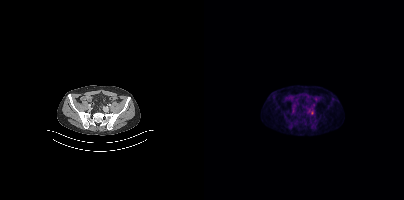
Coordinates are pixels of the whole 404×200 image, on the PET (right) panel. Small PSMA-avid focus (2 to 4 PET voxels across) near (center x, center y): (312, 112). Two-panel axial: CT | PSMA PET, [18F]PSMA-1007 tracer.